Left: CT. Right: PSMA PET, same axial level, 18F-PSMA tracer.
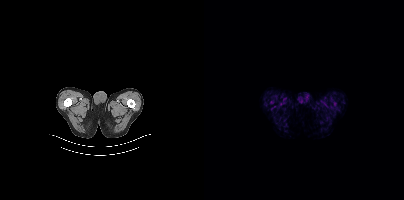
This slice has no annotated PSMA-avid lesion.